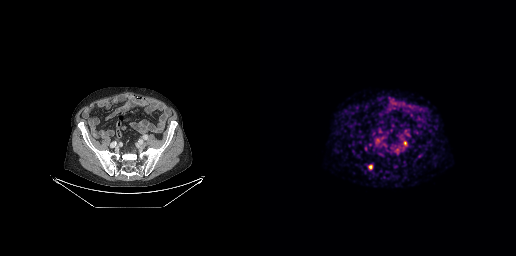
{"modality":"PSMA PET/CT","view":"axial","tracer":"[68Ga]Ga-PSMA-11","image_size":[516,256],"boxes_on":"pet_panel","coord_format":"x0,y0,x1,y1","lesion_bboxes":[[368,165,372,169],[403,141,406,145]]}